Two-panel axial: CT | PSMA PET, [18F]PSMA-1007 tracer. Acquired on Siemens Biograph mCT Flow 20. Slice position z = -1466 mm.
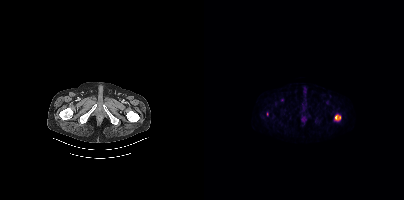
Coordinates are pixels of the whole 404×200 image, on the PET (right) panel. PSMA-avid tumor lesion bounding boxes (partial; 1 more focus not listed):
| # | x0 | y0 | x1 | y1 |
|---|---|---|---|---|
| 1 | 335 | 115 | 340 | 120 |
Small PSMA-avid focus (2 to 4 PET voxels across) near (center x, center y): (282, 100).